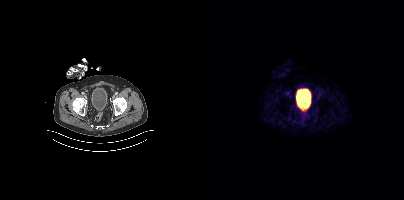
Findings: No PSMA-avid tumor lesions on this slice.
- Paired axial CT (left) and PSMA PET (right), 68Ga tracer